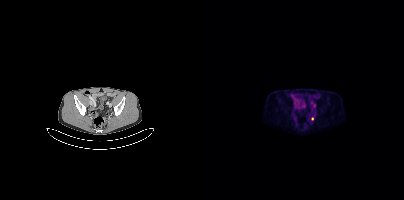
Two-panel axial: CT | PSMA PET, 18F-PSMA tracer. PET matrix 200×200, 4.1 mm in-plane voxel size. Coordinates are pixels of the whole 404×200 image, on the PET (right) panel. Small PSMA-avid focus (2 to 4 PET voxels across) near (center x, center y): (312, 118).